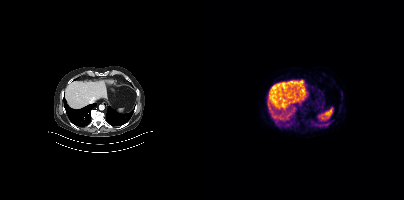
{"image_size":[404,200],"boxes_on":"pet_panel","coord_format":"x0,y0,x1,y1","psma_avid_lesions":false,"modality":"PSMA PET/CT","view":"axial","tracer":"18F-PSMA"}